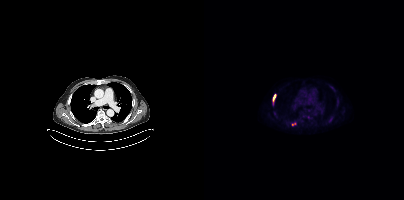
Coordinates are pixels of the whole 404×200 image, on the PET (right) panel. PSMA-avid tumor lesion bounding boxes (x0, y0)-(x1, y1): (273, 94)-(275, 103) / (292, 122)-(296, 125). Small PSMA-avid focus (2 to 4 PET voxels across) near (center x, center y): (330, 119).